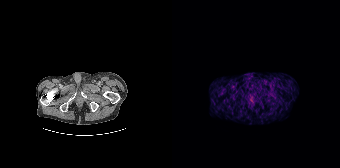
{"image_size":[340,168],"boxes_on":"pet_panel","coord_format":"x0,y0,x1,y1","psma_avid_lesions":false,"modality":"PSMA PET/CT","view":"axial","tracer":"[68Ga]Ga-PSMA-11"}